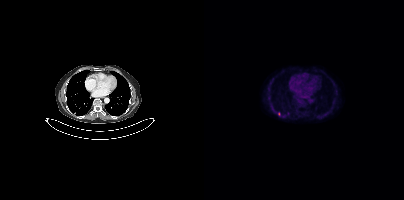
Left: CT. Right: PSMA PET, same axial level, 18F tracer. PET matrix 200×200, 4.1 mm in-plane voxel size. Coordinates are pixels of the whole 404×200 image, on the PET (right) panel. Small PSMA-avid focus (2 to 4 PET voxels across) near (center x, center y): (279, 113).